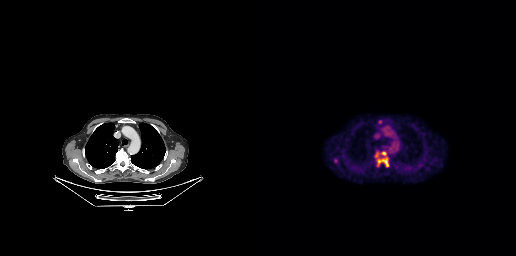
{"modality":"PSMA PET/CT","view":"axial","tracer":"[18F]PSMA-1007","image_size":[516,256],"boxes_on":"pet_panel","coord_format":"x0,y0,x1,y1","partial":true,"lesion_bboxes":[],"small_foci_centers":[[380,121],[385,161]]}